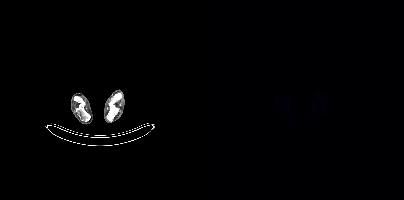
Findings: No PSMA-avid tumor lesions on this slice.
- Two-panel axial: CT | PSMA PET, [18F]PSMA-1007 tracer
- acquired on Siemens Biograph mCT Flow 20
- slice 60 of 963
- PET matrix 200×200, 4.1 mm in-plane voxel size